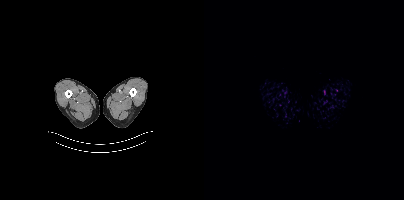
{"modality":"PSMA PET/CT","view":"axial","tracer":"18F","image_size":[404,200],"boxes_on":"pet_panel","coord_format":"x0,y0,x1,y1","psma_avid_lesions":false}